- Paired axial CT (left) and PSMA PET (right), 18F tracer
- acquired on Siemens Biograph mCT Flow 20
- PET matrix 200×200, 4.1 mm in-plane voxel size
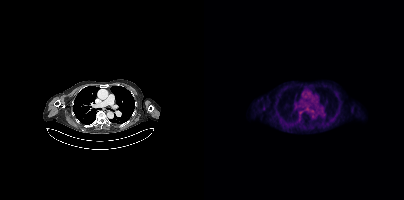
Findings: Negative for PSMA-avid disease on this slice.